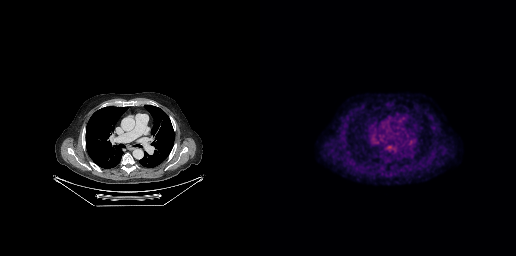
Negative for PSMA-avid disease on this slice.